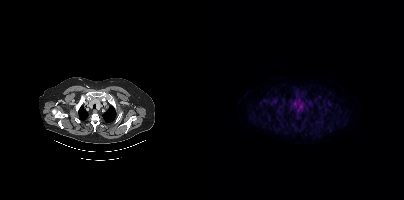
No tumor lesions annotated on this slice.